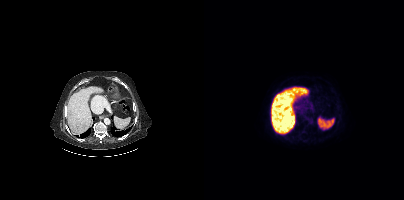
- Left: CT. Right: PSMA PET, same axial level, [18F]PSMA-1007 tracer
- acquired on Siemens Biograph mCT Flow 20
- slice position z = -1112 mm
- PET matrix 200×200, 4.1 mm in-plane voxel size
Findings: This slice has no annotated PSMA-avid lesion.